Left: CT. Right: PSMA PET, same axial level, 18F-PSMA tracer. Acquired on Siemens Biograph 64-4R TruePoint. Slice position z = -1384 mm.
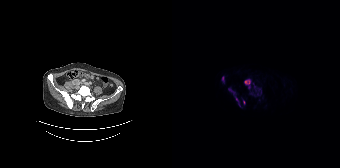
Coordinates are pixels of the whole 340×168 image, on the PET (right) panel. (showing 5 of 6 foci) PSMA-avid tumor lesion bounding boxes (x1, y1, x2, y2): x1=252 y1=82 x2=261 y2=94 / x1=228 y1=88 x2=241 y2=107 / x1=244 y1=79 x2=250 y2=88 / x1=222 y1=76 x2=224 y2=82. Small PSMA-avid focus (2 to 4 PET voxels across) near (center x, center y): (243, 102).